Left: CT. Right: PSMA PET, same axial level, [18F]PSMA-1007 tracer. PET matrix 200×200, 4.1 mm in-plane voxel size. Some pixels were blanked for anonymization.
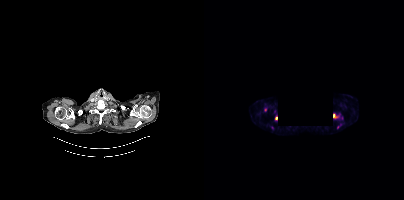
Coordinates are pixels of the whole 404×200 image, on the PET (right) panel. PSMA-avid tumor lesion bounding boxes:
| # | x0 | y0 | x1 | y1 |
|---|---|---|---|---|
| 1 | 264 | 107 | 267 | 111 |
| 2 | 333 | 114 | 337 | 118 |
| 3 | 275 | 116 | 277 | 120 |